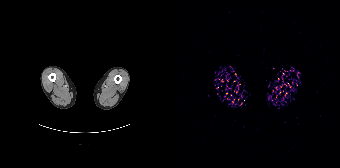
Technique: Paired axial CT (left) and PSMA PET (right), 68Ga-PSMA tracer. acquired on Siemens Biograph 64-4R TruePoint. slice position z = -954 mm. PET matrix 168×168, 4.1 mm in-plane voxel size.
Findings: No PSMA-avid tumor lesions on this slice.